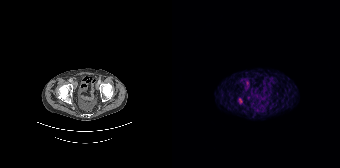
Coordinates are pixels of the whole 340×168 image, on the PET (right) panel. PSMA-avid tumor lesion bounding box (x0, y0)-(x1, y1): (239, 98)-(242, 103). Small PSMA-avid focus (2 to 4 PET voxels across) near (center x, center y): (247, 83). Paired axial CT (left) and PSMA PET (right), 68Ga-PSMA tracer.